- Paired axial CT (left) and PSMA PET (right), 18F-PSMA tracer
- slice 315 of 436
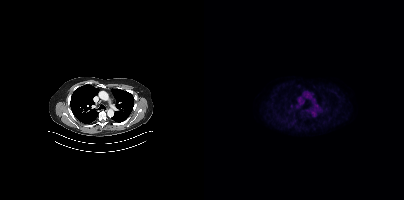
Findings: Coordinates are pixels of the whole 404×200 image, on the PET (right) panel. Small PSMA-avid focus (2 to 4 PET voxels across) near (center x, center y): (317, 105).